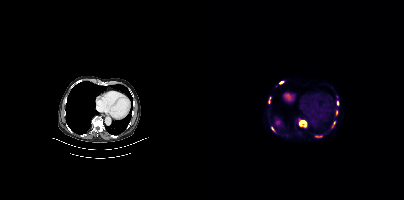
{"modality":"PSMA PET/CT","view":"axial","tracer":"68Ga-PSMA","image_size":[404,200],"boxes_on":"pet_panel","coord_format":"x0,y0,x1,y1","lesion_bboxes":[[299,120,306,127],[315,136,321,137],[271,127,274,131],[332,122,335,127]],"small_foci_centers":[[336,112],[281,82],[337,103],[268,102]]}